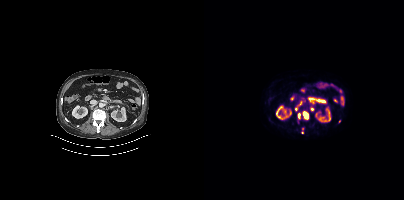
Coordinates are pixels of the whole 404×200 image, on the PET (right) panel. PSMA-avid tumor lesion bounding boxes (x0, y0)-(x1, y1): (303, 111)-(308, 119); (298, 113)-(300, 118). Small PSMA-avid foci (2 to 4 PET voxels across) near (center x, center y): (299, 104); (296, 108); (312, 109); (302, 132).